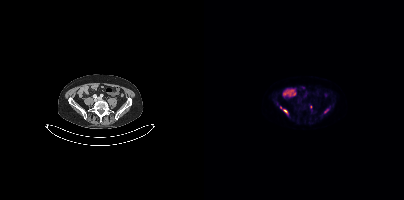
Findings: Coordinates are pixels of the whole 404×200 image, on the PET (right) panel. PSMA-avid tumor lesion bounding boxes (x1, y1, x2, y2): x1=283 y1=109 x2=287 y2=113 / x1=324 y1=109 x2=328 y2=112. Small PSMA-avid focus (2 to 4 PET voxels across) near (center x, center y): (311, 106).
- Paired axial CT (left) and PSMA PET (right), [18F]PSMA-1007 tracer
- PET matrix 200×200, 4.1 mm in-plane voxel size